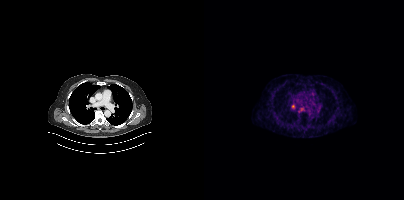
modality: PSMA PET/CT | tracer: [68Ga]Ga-PSMA-11 | view: axial
Coordinates are pixels of the whole 404×200 image, on the PET (right) panel. PSMA-avid tumor lesion bounding box (x0, y0)-(x1, y1): (292, 104)-(294, 108).